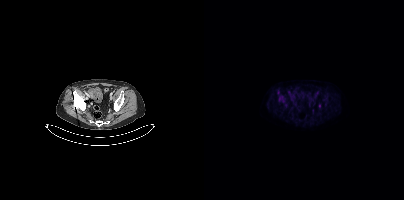
Coordinates are pixels of the whole 404×200 image, on the PET (right) panel. Small PSMA-avid focus (2 to 4 PET voxels across) near (center x, center y): (319, 106). Two-panel axial: CT | PSMA PET, [18F]PSMA-1007 tracer. Acquired on Siemens Biograph mCT Flow 20. Slice 104 of 421. PET matrix 200×200, 4.1 mm in-plane voxel size.